modality: PSMA PET/CT | tracer: 18F-PSMA | view: axial | deidentification: black rectangle is a privacy mask
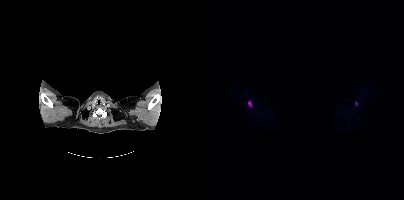
Coordinates are pixels of the whole 404×200 image, on the PET (right) panel. (showing 1 of 2 foci) PSMA-avid tumor lesion bounding box (x0,y0,x1,y1): [248,101,251,106].